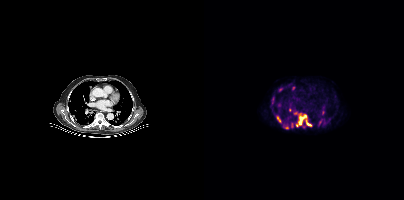
{"image_size":[404,200],"boxes_on":"pet_panel","coord_format":"x0,y0,x1,y1","partial":true,"lesion_bboxes":[[294,112,312,126],[277,116,281,122],[271,97,274,101],[322,110,324,114]],"small_foci_centers":[[280,89],[286,127],[293,88],[289,109]],"modality":"PSMA PET/CT","view":"axial","tracer":"[18F]PSMA-1007"}